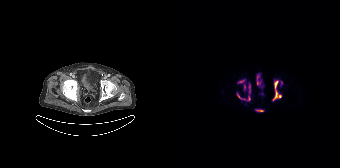
{"modality":"PSMA PET/CT","view":"axial","tracer":"18F-PSMA","image_size":[340,168],"boxes_on":"pet_panel","coord_format":"x0,y0,x1,y1","lesion_bboxes":[[272,80,281,100],[237,93,250,100],[248,83,250,93],[238,80,244,83],[256,110,263,111],[244,85,245,90]],"small_foci_centers":[[281,82]]}